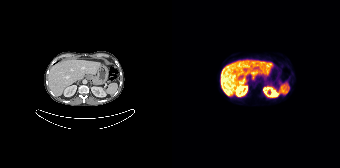
{"image_size":[340,168],"boxes_on":"pet_panel","coord_format":"x0,y0,x1,y1","psma_avid_lesions":false,"modality":"PSMA PET/CT","view":"axial","tracer":"18F-PSMA"}